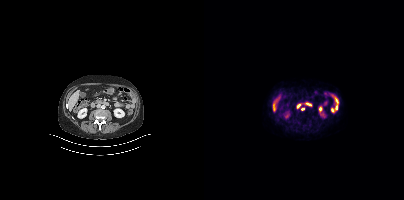
Technique: Two-panel axial: CT | PSMA PET, [18F]PSMA-1007 tracer. slice 150 of 354.
Findings: Coordinates are pixels of the whole 404×200 image, on the PET (right) panel. Small PSMA-avid focus (2 to 4 PET voxels across) near (center x, center y): (302, 108).